modality: PSMA PET/CT | tracer: 68Ga-PSMA | view: axial
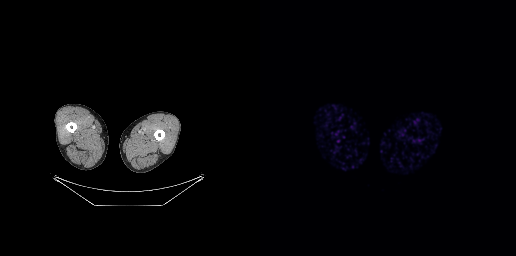
This slice has no annotated PSMA-avid lesion.